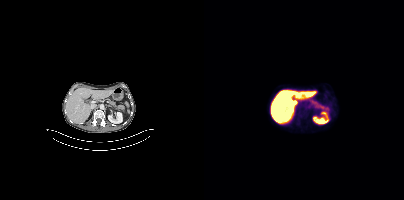
This slice has no annotated PSMA-avid lesion.